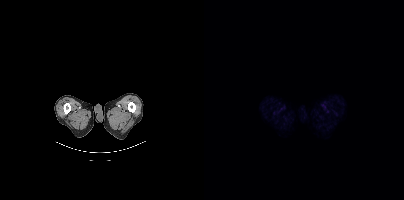
Two-panel axial: CT | PSMA PET, 18F tracer. Acquired on Siemens Biograph mCT Flow 20. Slice 10 of 435. No PSMA-avid tumor lesions on this slice.